Two-panel axial: CT | PSMA PET, 18F-PSMA tracer. Slice position z = -368 mm.
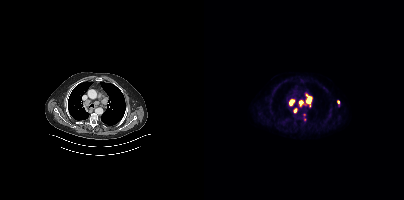
Coordinates are pixels of the whole 404×200 image, on the PET (right) panel. PSMA-avid tumor lesion bounding boxes (partial; 2 more foci not listed):
| # | x0 | y0 | x1 | y1 |
|---|---|---|---|---|
| 1 | 299 | 93 | 312 | 106 |
| 2 | 289 | 99 | 294 | 105 |
| 3 | 293 | 108 | 297 | 112 |
Small PSMA-avid focus (2 to 4 PET voxels across) near (center x, center y): (338, 102).